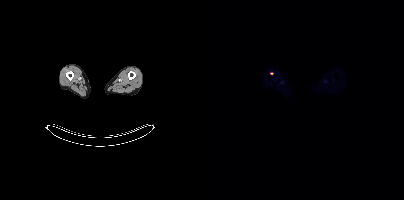
{"modality":"PSMA PET/CT","view":"axial","tracer":"18F","image_size":[404,200],"boxes_on":"pet_panel","coord_format":"x0,y0,x1,y1","lesion_bboxes":[],"small_foci_centers":[[271,73]]}